Two-panel axial: CT | PSMA PET, [18F]PSMA-1007 tracer. Acquired on GE Discovery 690. Slice position z = -356 mm. PET matrix 256×256, 2.7 mm in-plane voxel size.
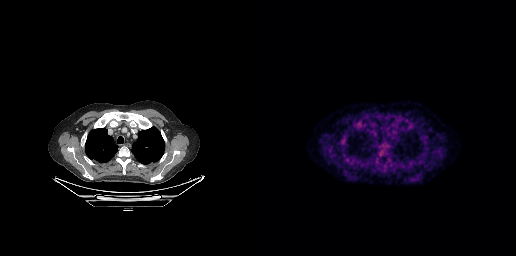
No PSMA-avid tumor lesions on this slice.